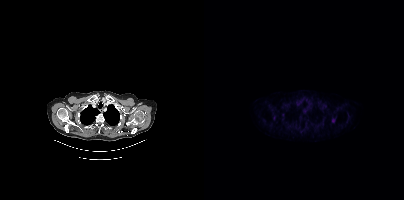
Coordinates are pixels of the whole 404×200 image, on the PET (right) panel. Small PSMA-avid focus (2 to 4 PET voxels across) near (center x, center y): (333, 120). Two-panel axial: CT | PSMA PET, 18F-PSMA tracer. Acquired on Siemens Biograph mCT Flow 20. PET matrix 200×200, 4.1 mm in-plane voxel size.